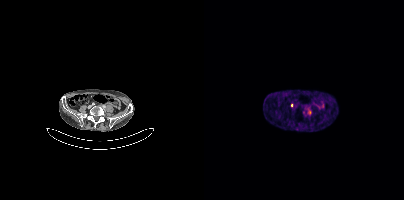
Coordinates are pixels of the whole 404×200 image, on the PET (right) panel. PSMA-avid tumor lesion bounding box (x0, y0)-(x1, y1): (308, 110)-(311, 114).